modality: PSMA PET/CT | tracer: [68Ga]Ga-PSMA-11 | view: axial
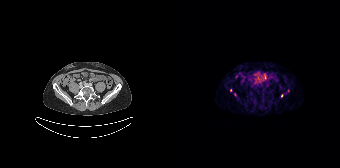
Coordinates are pixels of the whole 340×168 image, on the PET (right) panel. (showing 3 of 4 foci) Small PSMA-avid foci (2 to 4 PET voxels across) near (center x, center y): (281, 95); (230, 90); (234, 94).